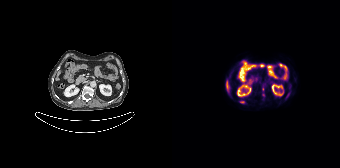
Coordinates are pixels of the whole 340×168 image, on the PET (right) panel. PSMA-avid tumor lesion bounding boxes:
| # | x0 | y0 | x1 | y1 |
|---|---|---|---|---|
| 1 | 240 | 101 | 245 | 103 |
Small PSMA-avid foci (2 to 4 PET voxels across) near (center x, center y): (263, 88); (263, 94).
Two-panel axial: CT | PSMA PET, [18F]PSMA-1007 tracer.